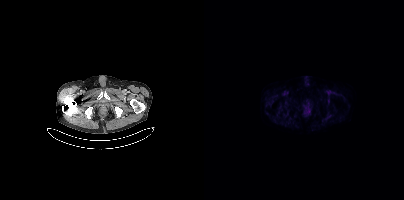
{"modality":"PSMA PET/CT","view":"axial","tracer":"18F-PSMA","image_size":[404,200],"boxes_on":"pet_panel","coord_format":"x0,y0,x1,y1","psma_avid_lesions":false}